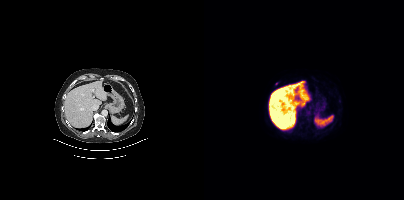
Paired axial CT (left) and PSMA PET (right), 18F tracer. PET matrix 200×200, 4.1 mm in-plane voxel size. Coordinates are pixels of the whole 404×200 image, on the PET (right) panel. Small PSMA-avid focus (2 to 4 PET voxels across) near (center x, center y): (276, 83).